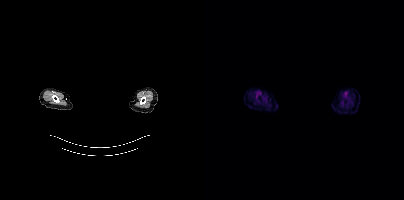
Paired axial CT (left) and PSMA PET (right), 18F tracer. Acquired on Siemens Biograph mCT Flow 20. Slice position z = -822 mm. PET matrix 200×200, 4.1 mm in-plane voxel size. De-identified by setting a box covering the face to black before release. No tumor lesions annotated on this slice.